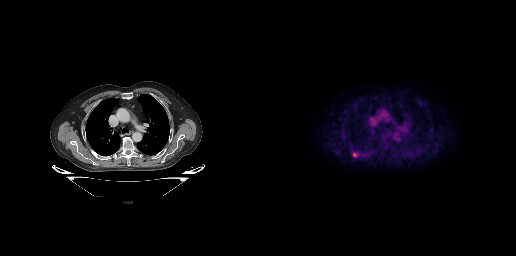
Coordinates are pixels of the whole 516×256 image, on the PET (right) panel. PSMA-avid tumor lesion bounding box (x1, y1, x2, y2): x1=352 y1=152 x2=357 y2=157.